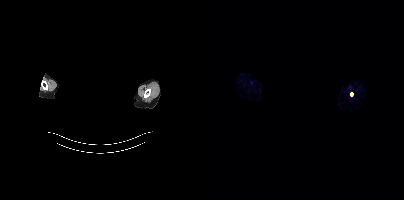
Coordinates are pixels of the whole 404×200 image, on the PET (right) panel. Small PSMA-avid focus (2 to 4 PET voxels across) near (center x, center y): (351, 94).
Privacy masking over the head, with the pixels inside a rectangle set to black.